Technique: Two-panel axial: CT | PSMA PET, 18F tracer. acquired on Siemens Biograph mCT Flow 20. slice 254 of 405.
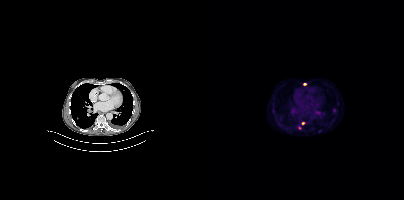
Findings: Coordinates are pixels of the whole 404×200 image, on the PET (right) panel. (showing 6 of 7 foci) PSMA-avid tumor lesion bounding box (x0, y0)-(x1, y1): (315, 110)-(320, 114). Small PSMA-avid foci (2 to 4 PET voxels across) near (center x, center y): (334, 110) / (319, 131) / (304, 84) / (303, 123) / (300, 128).